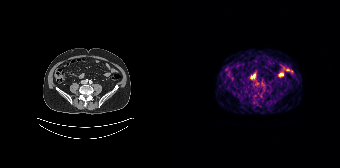
modality: PSMA PET/CT | tracer: 68Ga | view: axial | PET matrix: 168×168
No tumor lesions annotated on this slice.